Two-panel axial: CT | PSMA PET, [18F]PSMA-1007 tracer. Acquired on Siemens Biograph mCT Flow 20. PET matrix 200×200, 4.1 mm in-plane voxel size.
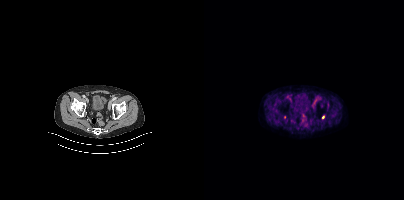
Coordinates are pixels of the whole 404×200 image, on the PET (right) panel. Small PSMA-avid focus (2 to 4 PET voxels across) near (center x, center y): (323, 117).